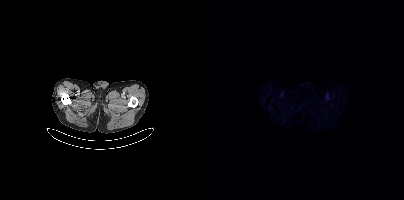
{"image_size":[404,200],"boxes_on":"pet_panel","coord_format":"x0,y0,x1,y1","psma_avid_lesions":false,"modality":"PSMA PET/CT","view":"axial","tracer":"[18F]PSMA-1007"}